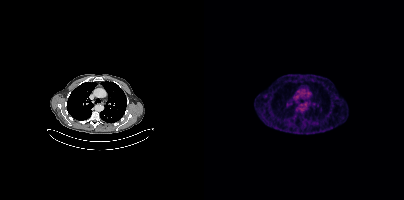
This slice has no annotated PSMA-avid lesion. Paired axial CT (left) and PSMA PET (right), 68Ga-PSMA tracer. Acquired on Siemens Biograph mCT Flow 20.